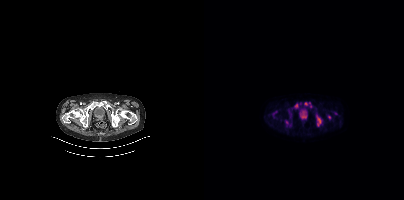
- Two-panel axial: CT | PSMA PET, 18F-PSMA tracer
- slice 73 of 415
Findings: Coordinates are pixels of the whole 404×200 image, on the PET (right) panel. (showing 8 of 9 foci) PSMA-avid tumor lesion bounding boxes (x1, y1, x2, y2): x1=300 y1=113 x2=307 y2=119; x1=317 y1=119 x2=322 y2=126; x1=304 y1=102 x2=311 y2=107; x1=294 y1=103 x2=298 y2=108; x1=327 y1=115 x2=331 y2=119. Small PSMA-avid foci (2 to 4 PET voxels across) near (center x, center y): (287, 122); (336, 113); (300, 103).